Technique: Two-panel axial: CT | PSMA PET, 18F tracer.
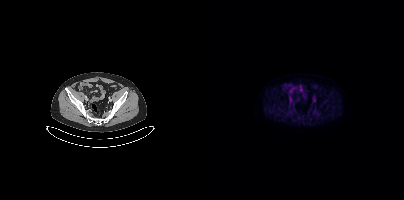
Findings: No PSMA-avid tumor lesions on this slice.